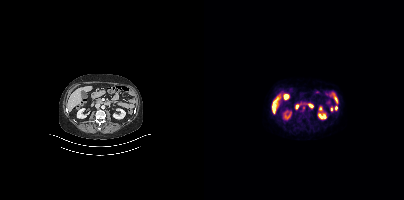
modality: PSMA PET/CT | tracer: 18F | view: axial | PET matrix: 200×200
Coordinates are pixels of the whole 404×200 image, on the PET (right) panel. Small PSMA-avid focus (2 to 4 PET voxels across) near (center x, center y): (303, 107).